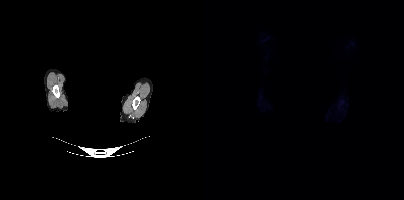
- Two-panel axial: CT | PSMA PET, 18F-PSMA tracer
- privacy masking over the head, with the pixels inside a rectangle set to black
Findings: Negative for PSMA-avid disease on this slice.